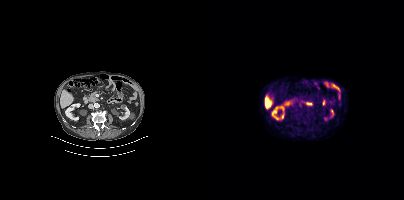
No tumor lesions annotated on this slice. Left: CT. Right: PSMA PET, same axial level, [18F]PSMA-1007 tracer. Slice 168 of 427.